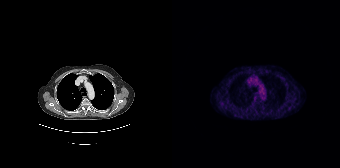
Technique: Paired axial CT (left) and PSMA PET (right), [68Ga]Ga-PSMA-11 tracer. PET matrix 168×168, 4.1 mm in-plane voxel size.
Findings: Negative for PSMA-avid disease on this slice.